Two-panel axial: CT | PSMA PET, 18F-PSMA tracer. PET matrix 200×200, 4.1 mm in-plane voxel size.
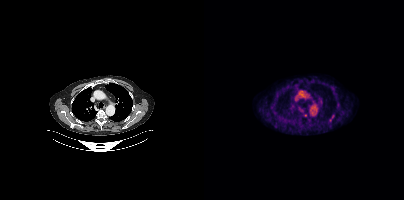
Coordinates are pixels of the whole 404×200 image, on the PET (right) panel. PSMA-avid tumor lesion bounding boxes:
| # | x0 | y0 | x1 | y1 |
|---|---|---|---|---|
| 1 | 330 | 115 | 333 | 121 |